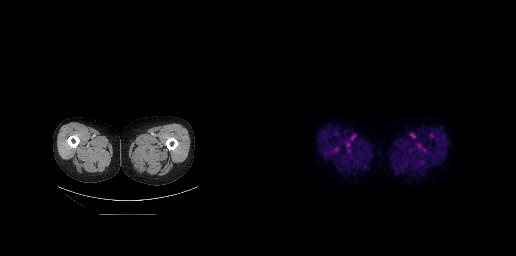
Technique: Left: CT. Right: PSMA PET, same axial level, 18F-PSMA tracer. slice position z = -786 mm.
Findings: No PSMA-avid tumor lesions on this slice.